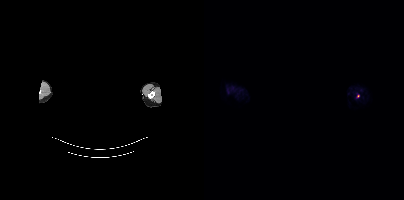
Findings: Coordinates are pixels of the whole 404×200 image, on the PET (right) panel. Small PSMA-avid focus (2 to 4 PET voxels across) near (center x, center y): (358, 96).
- Left: CT. Right: PSMA PET, same axial level, 18F-PSMA tracer
- PET matrix 200×200, 4.1 mm in-plane voxel size
- face de-identified by blanking a block of the head